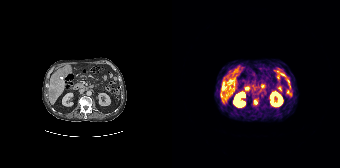
- Left: CT. Right: PSMA PET, same axial level, [68Ga]Ga-PSMA-11 tracer
- slice 106 of 195
- PET matrix 168×168, 4.1 mm in-plane voxel size
Findings: Coordinates are pixels of the whole 340×168 image, on the PET (right) panel. PSMA-avid tumor lesion bounding boxes (x0,y0,x1,y1): [221,83,226,89], [221,94,224,98], [254,100,257,104].